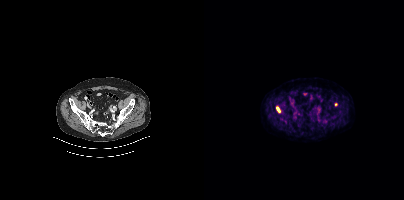
{"modality":"PSMA PET/CT","view":"axial","tracer":"18F","image_size":[404,200],"boxes_on":"pet_panel","coord_format":"x0,y0,x1,y1","partial":true,"lesion_bboxes":[[277,107,279,111]]}